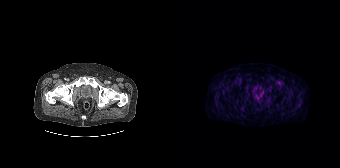
Findings: No tumor lesions annotated on this slice.
- Left: CT. Right: PSMA PET, same axial level, 18F tracer
- acquired on Siemens Biograph 64-4R TruePoint
- PET matrix 168×168, 4.1 mm in-plane voxel size